Technique: Left: CT. Right: PSMA PET, same axial level, 18F tracer. slice position z = -752 mm. PET matrix 200×200, 4.1 mm in-plane voxel size.
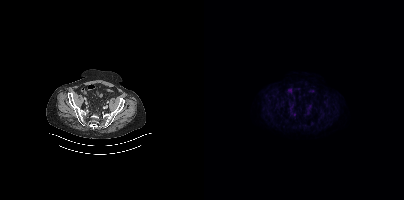
Findings: No PSMA-avid tumor lesions on this slice.